Two-panel axial: CT | PSMA PET, 18F-PSMA tracer. Slice position z = -728 mm. PET matrix 200×200, 4.1 mm in-plane voxel size.
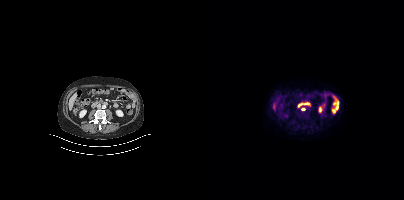
Coordinates are pixels of the whole 404×200 image, on the PET (right) panel. PSMA-avid tumor lesion bounding boxes:
| # | x0 | y0 | x1 | y1 |
|---|---|---|---|---|
| 1 | 301 | 107 | 305 | 110 |